- Paired axial CT (left) and PSMA PET (right), 18F-PSMA tracer
- acquired on Siemens Biograph mCT Flow 20
- slice 9 of 435
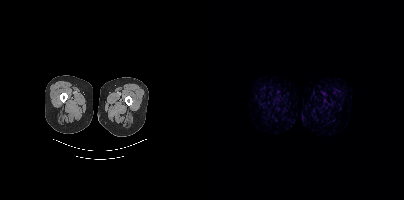
Findings: No PSMA-avid tumor lesions on this slice.